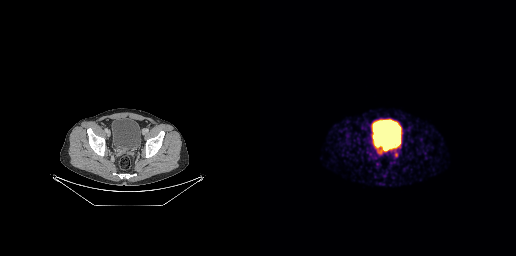
modality: PSMA PET/CT | tracer: 68Ga | view: axial | PET matrix: 256×256
Coordinates are pixels of the whole 516×256 image, on the PET (right) panel. (showing 2 of 4 foci) Small PSMA-avid foci (2 to 4 PET voxels across) near (center x, center y): (385, 148) | (377, 145).